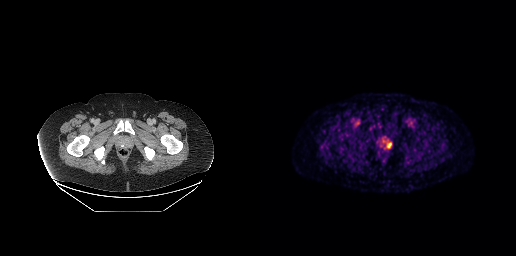
- Two-panel axial: CT | PSMA PET, 18F-PSMA tracer
- PET matrix 256×256, 2.7 mm in-plane voxel size
Findings: Coordinates are pixels of the whole 516×256 image, on the PET (right) panel. Small PSMA-avid focus (2 to 4 PET voxels across) near (center x, center y): (390, 144).